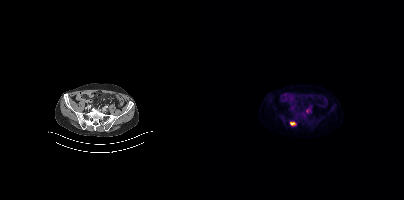
Coordinates are pixels of the whole 404×200 image, on the PET (right) panel. PSMA-avid tumor lesion bounding box (x0,y0,x1,y1): [290,122,295,125].